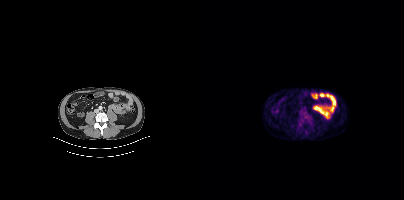
Coordinates are pixels of the whole 404×200 image, on the PET (right) panel. PSMA-avid tumor lesion bounding box (x0, y0)-(x1, y1): (299, 111)-(310, 123).